- Two-panel axial: CT | PSMA PET, [18F]PSMA-1007 tracer
- acquired on Siemens Biograph mCT Flow 20
- slice 350 of 454
- PET matrix 200×200, 4.1 mm in-plane voxel size
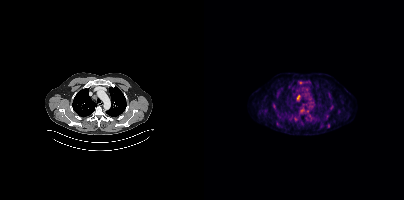
Findings: Coordinates are pixels of the whole 404×200 image, on the PET (right) panel. PSMA-avid tumor lesion bounding box (x0,y0,x1,y1): [301,109,309,112]. Small PSMA-avid foci (2 to 4 PET voxels across) near (center x, center y): (298, 96) (295, 119) (300, 82) (327, 125) (277, 123).